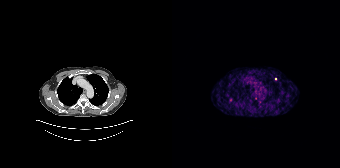
Coordinates are pixels of the whole 340×168 image, on the PET (right) panel. Small PSMA-avid focus (2 to 4 PET voxels across) near (center x, center y): (275, 78).